- Paired axial CT (left) and PSMA PET (right), 18F-PSMA tracer
- acquired on Siemens Biograph mCT Flow 20
- slice position z = -1659 mm
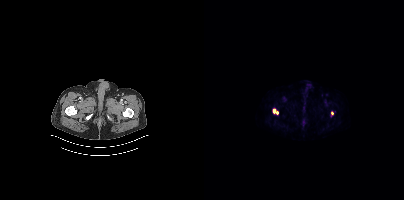
Findings: Coordinates are pixels of the whole 404×200 image, on the PET (right) panel. PSMA-avid tumor lesion bounding boxes (x0, y0)-(x1, y1): (272, 108)-(278, 114); (331, 111)-(333, 115).